Technique: Left: CT. Right: PSMA PET, same axial level, 18F-PSMA tracer. PET matrix 200×200, 4.1 mm in-plane voxel size.
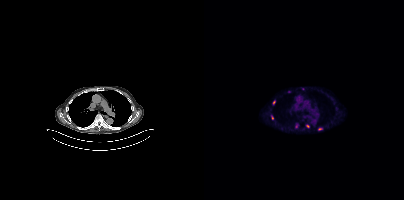
Findings: Coordinates are pixels of the whole 404×200 image, on the PET (right) panel. (showing 5 of 10 foci) Small PSMA-avid foci (2 to 4 PET voxels across) near (center x, center y): (272, 117) | (296, 125) | (307, 126) | (319, 129) | (273, 102).